Two-panel axial: CT | PSMA PET, 68Ga tracer. Slice position z = -577 mm.
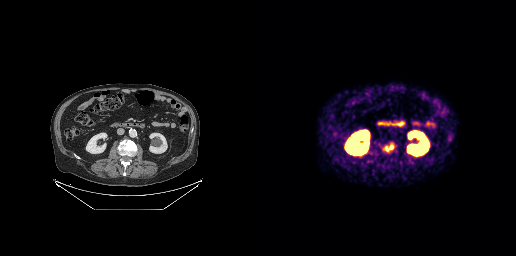
Coordinates are pixels of the whole 516×256 image, on the PET (right) panel. PSMA-avid tumor lesion bounding boxes:
| # | x0 | y0 | x1 | y1 |
|---|---|---|---|---|
| 1 | 390 | 145 | 393 | 149 |
Small PSMA-avid focus (2 to 4 PET voxels across) near (center x, center y): (387, 148).